Technique: Paired axial CT (left) and PSMA PET (right), [18F]PSMA-1007 tracer. acquired on Siemens Biograph mCT Flow 20.
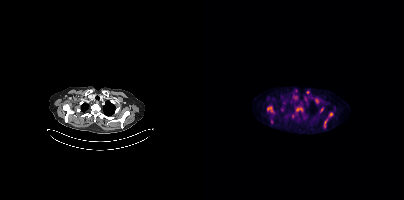
Findings: Coordinates are pixels of the whole 404×200 image, on the PET (right) panel. PSMA-avid tumor lesion bounding boxes (x0, y0)-(x1, y1): (267, 106)-(273, 112); (296, 107)-(302, 111). Small PSMA-avid foci (2 to 4 PET voxels across) near (center x, center y): (330, 114); (307, 92); (325, 122); (324, 125).